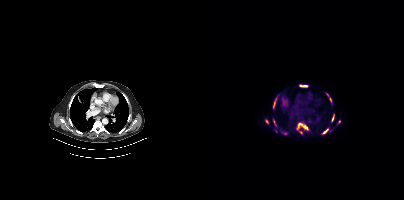
Coordinates are pixels of the whole 404×200 image, on the PET (right) panel. (showing 6 of 10 foci) PSMA-avid tumor lesion bounding boxes (x1, y1, x2, y2): x1=297 y1=123 x2=307 y2=129; x1=322 y1=129 x2=328 y2=134; x1=300 y1=85 x2=307 y2=86. Small PSMA-avid foci (2 to 4 PET voxels across) near (center x, center y): (332, 118); (266, 121); (330, 99).